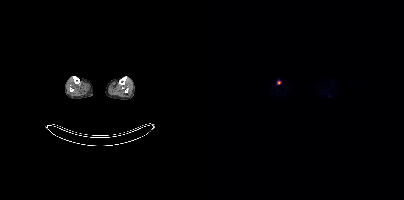
Coordinates are pixels of the whole 404×200 image, on the PET (right) panel. Small PSMA-avid focus (2 to 4 PET voxels across) near (center x, center y): (278, 82).